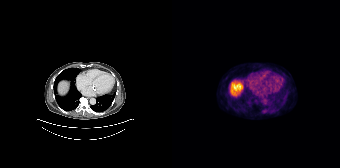
modality: PSMA PET/CT | tracer: 18F | view: axial
No PSMA-avid tumor lesions on this slice.